- Two-panel axial: CT | PSMA PET, [18F]PSMA-1007 tracer
- acquired on Siemens Biograph mCT Flow 20
- slice 360 of 373
- PET matrix 200×200, 4.1 mm in-plane voxel size
- facial anatomy redacted by setting a rectangular region of the head to black
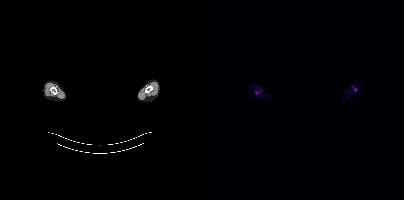
Findings: Coordinates are pixels of the whole 404×200 image, on the PET (right) panel. (showing 2 of 3 foci) Small PSMA-avid foci (2 to 4 PET voxels across) near (center x, center y): (355, 89) | (256, 92).